modality: PSMA PET/CT | tracer: 68Ga-PSMA | view: axial | PET matrix: 200×200
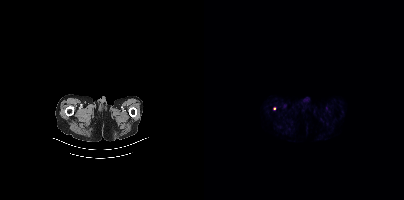
Coordinates are pixels of the whole 404×200 image, on the PET (right) panel. Small PSMA-avid focus (2 to 4 PET voxels across) near (center x, center y): (274, 108).